Technique: Two-panel axial: CT | PSMA PET, 18F-PSMA tracer. slice position z = -476 mm. PET matrix 200×200, 4.1 mm in-plane voxel size.
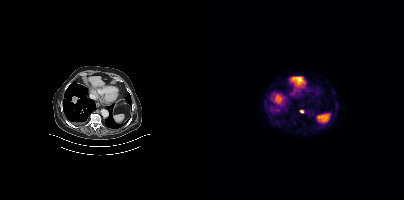
Findings: Coordinates are pixels of the whole 404×200 image, on the PET (right) panel. Small PSMA-avid focus (2 to 4 PET voxels across) near (center x, center y): (301, 111).